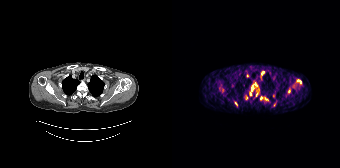
Coordinates are pixels of the whole 340×168 image, on the PET (right) panel. (showing 10 of 12 foci) PSMA-avid tumor lesion bounding boxes (x0,y0,x1,y1): [251,82,257,90], [297,79,301,83], [261,71,264,75]. Small PSMA-avid foci (2 to 4 PET voxels across) near (center x, center y): (261, 97), (266, 98), (236, 103), (250, 94), (256, 94), (288, 91), (246, 98). Two-panel axial: CT | PSMA PET, 68Ga-PSMA tracer. Acquired on Siemens Biograph 64-4R TruePoint.